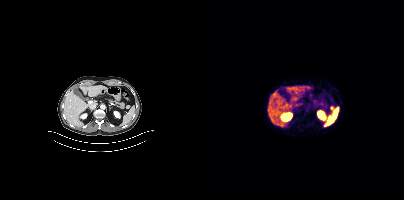
Coordinates are pixels of the whole 404×200 image, on the PET (right) panel. PSMA-avid tumor lesion bounding box (x1, y1, x2, y2): x1=330 y1=106 x2=334 y2=109.
modality: PSMA PET/CT | tracer: [68Ga]Ga-PSMA-11 | view: axial